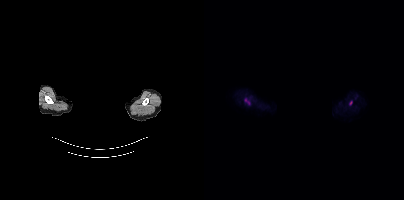
{"image_size":[404,200],"boxes_on":"pet_panel","coord_format":"x0,y0,x1,y1","lesion_bboxes":[[244,98,249,104]],"small_foci_centers":[[350,102]],"modality":"PSMA PET/CT","view":"axial","tracer":"18F-PSMA","de-identification":"head region blanked (face removed)"}